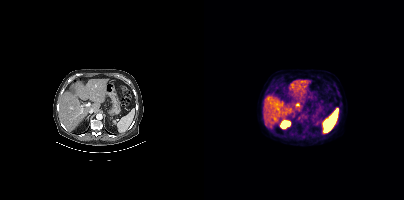
Coordinates are pixels of the whole 404×200 image, on the PET (right) panel. Small PSMA-avid focus (2 to 4 PET voxels across) near (center x, center y): (298, 118). Paired axial CT (left) and PSMA PET (right), [18F]PSMA-1007 tracer. Slice position z = -102 mm. PET matrix 200×200, 4.1 mm in-plane voxel size.